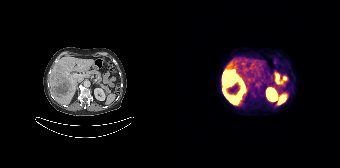
{"image_size":[340,168],"boxes_on":"pet_panel","coord_format":"x0,y0,x1,y1","lesion_bboxes":[[222,70,244,104]],"modality":"PSMA PET/CT","view":"axial","tracer":"[68Ga]Ga-PSMA-11"}